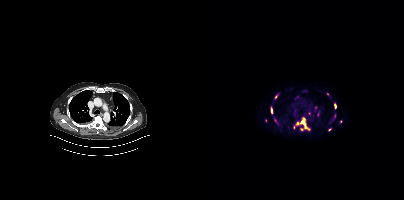
Coordinates are pixels of the whole 404×200 image, on the PET (right) panel. (showing 7 of 11 foci) PSMA-avid tumor lesion bounding boxes (x0,y0,x1,y1): [293,117,310,130] [334,102,336,109] [271,107,272,113]. Small PSMA-avid foci (2 to 4 PET voxels across) near (center x, center y): (327, 94) (329, 129) (340, 121) (275, 97).